- Two-panel axial: CT | PSMA PET, 68Ga tracer
- slice 44 of 195
- PET matrix 168×168, 4.1 mm in-plane voxel size
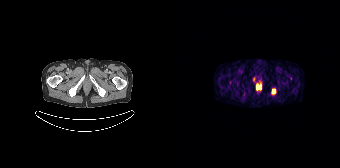
Findings: Coordinates are pixels of the whole 340×168 image, on the PET (right) panel. (showing 2 of 3 foci) PSMA-avid tumor lesion bounding boxes (x1, y1, x2, y2): x1=272 y1=89 x2=275 y2=93; x1=256 y1=84 x2=258 y2=89.